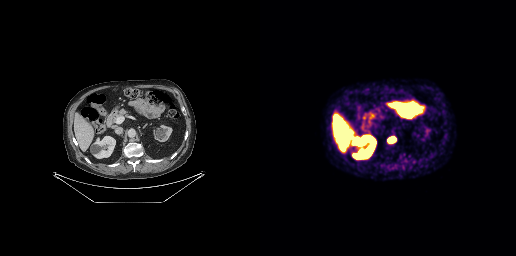
Coordinates are pixels of the whole 516×256 image, on the PET (right) panel. PSMA-avid tumor lesion bounding box (x1, y1, x2, y2): x1=387 y1=136 x2=396 y2=143.